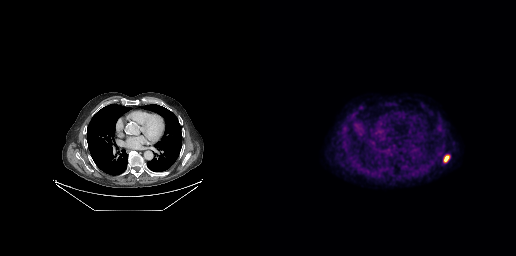
{"modality":"PSMA PET/CT","view":"axial","tracer":"18F","image_size":[516,256],"boxes_on":"pet_panel","coord_format":"x0,y0,x1,y1","lesion_bboxes":[[444,155,449,161]]}